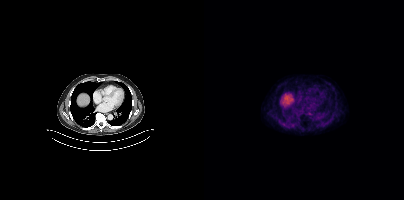
Paired axial CT (left) and PSMA PET (right), [68Ga]Ga-PSMA-11 tracer. This slice has no annotated PSMA-avid lesion.